Left: CT. Right: PSMA PET, same axial level, 18F tracer. Acquired on Siemens Biograph mCT Flow 20. PET matrix 200×200, 4.1 mm in-plane voxel size.
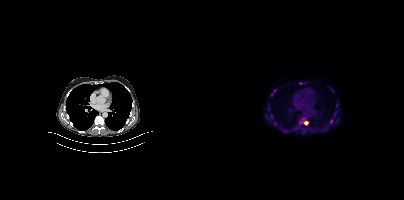
Coordinates are pixels of the whole 404×200 image, on the PET (right) panel. PSMA-avid tumor lesion bounding boxes (partial; 1 more focus not listed):
| # | x0 | y0 | x1 | y1 |
|---|---|---|---|---|
| 1 | 271 | 89 | 275 | 96 |
| 2 | 304 | 121 | 308 | 124 |
| 3 | 299 | 82 | 306 | 84 |
Small PSMA-avid foci (2 to 4 PET voxels across) near (center x, center y): (335, 113); (336, 105); (268, 108); (332, 119).